Technique: Two-panel axial: CT | PSMA PET, 18F-PSMA tracer. acquired on Siemens Biograph mCT Flow 20.
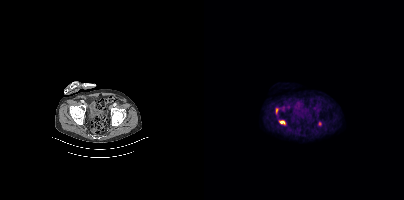
Findings: Coordinates are pixels of the whole 404×200 image, on the PET (right) panel. PSMA-avid tumor lesion bounding boxes (x0,y0,x1,y1): [279,120,285,125]; [318,121,321,126]; [276,109,277,113].